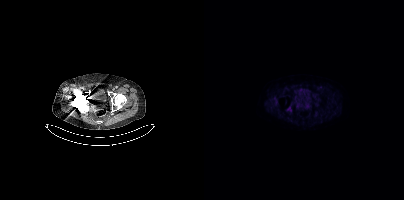
Two-panel axial: CT | PSMA PET, [18F]PSMA-1007 tracer. Negative for PSMA-avid disease on this slice.